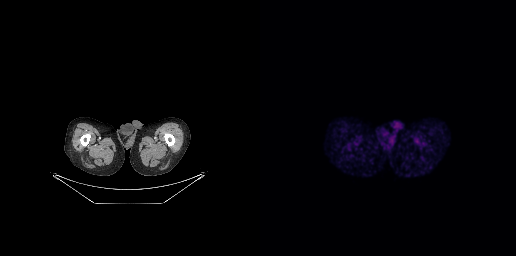
No tumor lesions annotated on this slice.